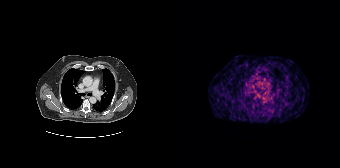
No PSMA-avid tumor lesions on this slice. Two-panel axial: CT | PSMA PET, 68Ga-PSMA tracer. Acquired on Siemens Biograph 64-4R TruePoint. PET matrix 168×168, 4.1 mm in-plane voxel size.